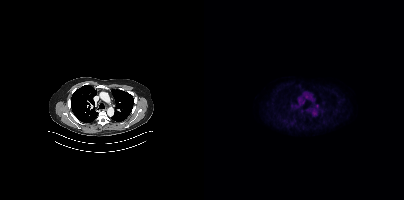
Coordinates are pixels of the whole 404×200 image, on the PET (right) panel. Small PSMA-avid focus (2 to 4 PET voxels across) near (center x, center y): (317, 105).